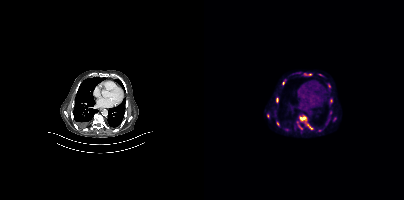
{"modality":"PSMA PET/CT","view":"axial","tracer":"18F-PSMA","image_size":[404,200],"boxes_on":"pet_panel","coord_format":"x0,y0,x1,y1","partial":true,"lesion_bboxes":[[299,115,313,130],[304,73,311,75],[282,80,285,85],[276,97,278,102],[299,126,303,130]],"small_foci_centers":[[268,115],[277,123],[331,100],[334,118],[330,112],[319,130]]}